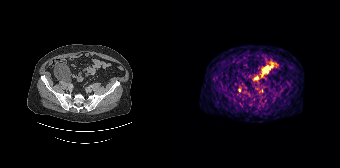
Left: CT. Right: PSMA PET, same axial level, 68Ga-PSMA tracer. Slice position z = -1478 mm. PET matrix 168×168, 4.1 mm in-plane voxel size. Coordinates are pixels of the whole 340×168 image, on the PET (right) panel. Small PSMA-avid focus (2 to 4 PET voxels across) near (center x, center y): (239, 89).